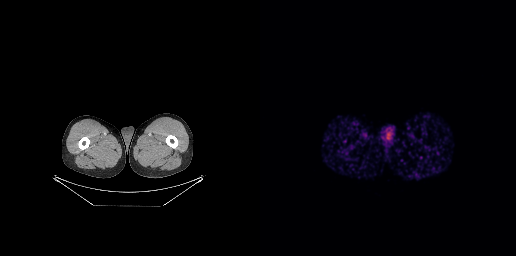
No PSMA-avid tumor lesions on this slice.